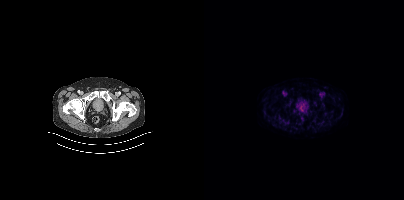
Findings: Negative for PSMA-avid disease on this slice.
- Two-panel axial: CT | PSMA PET, 18F-PSMA tracer
- slice position z = -1028 mm